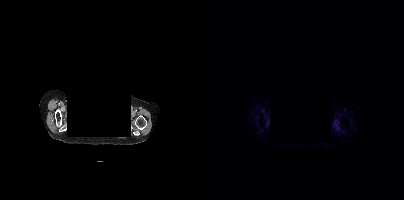
{"modality":"PSMA PET/CT","view":"axial","tracer":"68Ga-PSMA","image_size":[404,200],"boxes_on":"pet_panel","coord_format":"x0,y0,x1,y1","psma_avid_lesions":false,"de-identification":"face masked with black rectangle"}